Paired axial CT (left) and PSMA PET (right), 18F-PSMA tracer. Slice position z = -538 mm. PET matrix 200×200, 4.1 mm in-plane voxel size.
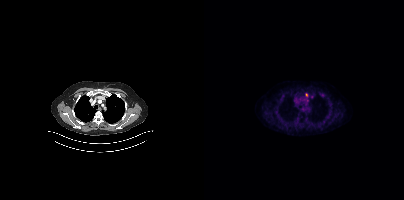
Coordinates are pixels of the whole 404×200 image, on the PET (right) panel. Small PSMA-avid focus (2 to 4 PET voxels across) near (center x, center y): (306, 95).